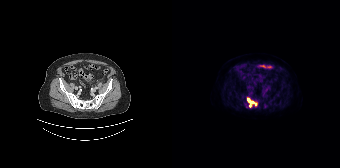
- Paired axial CT (left) and PSMA PET (right), 18F tracer
- slice position z = -1460 mm
Findings: Coordinates are pixels of the whole 340×168 image, on the PET (right) panel. PSMA-avid tumor lesion bounding box (x0,y0,x1,y1): [247,97,257,107].